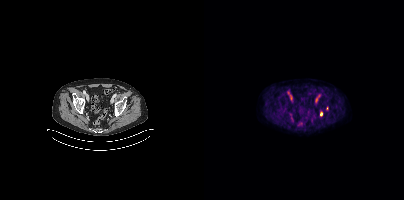
modality: PSMA PET/CT | tracer: [18F]PSMA-1007 | view: axial
Coordinates are pixels of the whole 404×200 image, on the PET (right) panel. (showing 1 of 2 foci) Small PSMA-avid focus (2 to 4 PET voxels across) near (center x, center y): (321, 113).